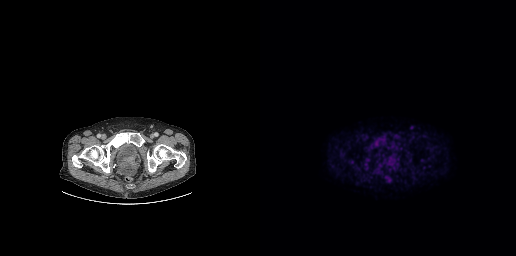
Left: CT. Right: PSMA PET, same axial level, [18F]PSMA-1007 tracer. Acquired on GE Discovery 690. Slice 58 of 263. PET matrix 256×256, 2.7 mm in-plane voxel size. Only PSMA-avid lesion pieces thinner than 2 PET voxels on this slice (not listed).